Technique: Paired axial CT (left) and PSMA PET (right), [18F]PSMA-1007 tracer.
Note: De-identified by setting a box covering the face to black before release.
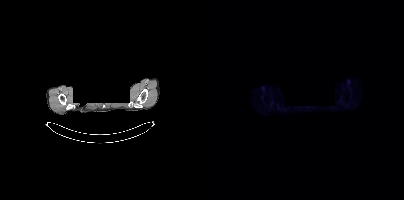
Findings: No tumor lesions annotated on this slice.